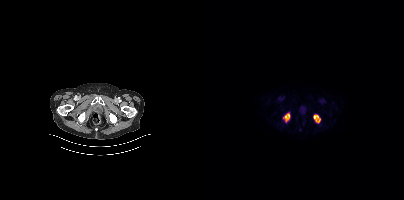
{"modality":"PSMA PET/CT","view":"axial","tracer":"[18F]PSMA-1007","image_size":[404,200],"boxes_on":"pet_panel","coord_format":"x0,y0,x1,y1","lesion_bboxes":[[314,115,320,122],[284,113,289,121]]}